Technique: Paired axial CT (left) and PSMA PET (right), [18F]PSMA-1007 tracer. acquired on Siemens Biograph mCT Flow 20. slice position z = -862 mm. PET matrix 200×200, 4.1 mm in-plane voxel size.
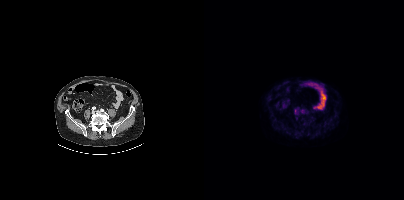
Findings: Only PSMA-avid lesion pieces thinner than 2 PET voxels on this slice (not listed).